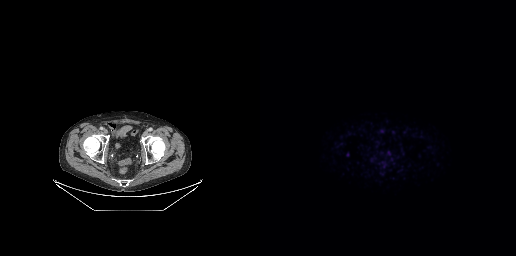
{"modality":"PSMA PET/CT","view":"axial","tracer":"[68Ga]Ga-PSMA-11","image_size":[516,256],"boxes_on":"pet_panel","coord_format":"x0,y0,x1,y1","psma_avid_lesions":false}